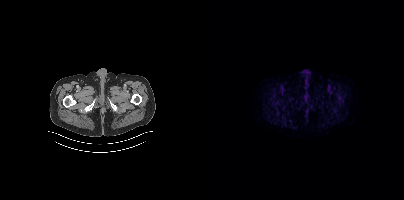
{"modality":"PSMA PET/CT","view":"axial","tracer":"18F","image_size":[404,200],"boxes_on":"pet_panel","coord_format":"x0,y0,x1,y1","psma_avid_lesions":false}